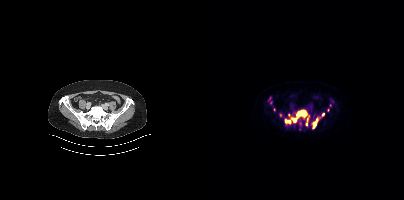
Coordinates are pixels of the whole 404×200 image, on the PET (right) panel. (showing 5 of 8 foci) PSMA-avid tumor lesion bounding boxes (x1, y1, x2, y2): x1=285 y1=110 x2=307 y2=123 / x1=313 y1=118 x2=317 y2=128 / x1=320 y1=113 x2=324 y2=117 / x1=305 y1=118 x2=308 y2=125. Small PSMA-avid focus (2 to 4 PET voxels across) near (center x, center y): (288, 115).